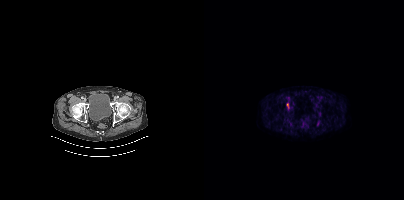
Paired axial CT (left) and PSMA PET (right), [18F]PSMA-1007 tracer.
Coordinates are pixels of the whole 404×200 image, on the PET (right) panel. PSMA-avid tumor lesion bounding boxes (partial; 1 more focus not listed):
| # | x0 | y0 | x1 | y1 |
|---|---|---|---|---|
| 1 | 287 | 103 | 289 | 108 |